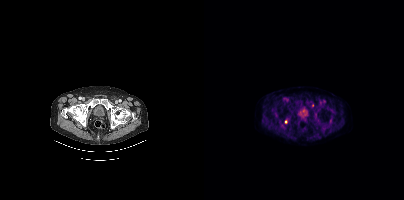
{"modality":"PSMA PET/CT","view":"axial","tracer":"18F","image_size":[404,200],"boxes_on":"pet_panel","coord_format":"x0,y0,x1,y1","partial":true,"lesion_bboxes":[],"small_foci_centers":[[285,121]]}